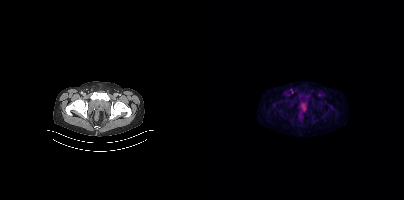
- Paired axial CT (left) and PSMA PET (right), 18F-PSMA tracer
- acquired on Siemens Biograph mCT Flow 20
- slice 74 of 429
Findings: Only PSMA-avid lesion pieces thinner than 2 PET voxels on this slice (not listed).